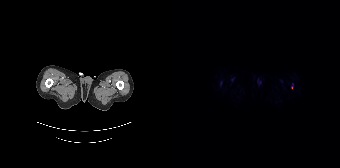
Only PSMA-avid lesion pieces thinner than 2 PET voxels on this slice (not listed). Two-panel axial: CT | PSMA PET, 18F tracer.